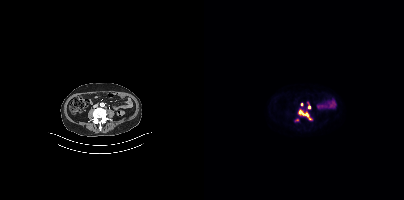
Coordinates are pixels of the whole 404×200 image, on the PET (right) panel. PSMA-avid tumor lesion bounding boxes (x0, y0)-(x1, y1): (299, 109)-(312, 120) / (308, 103)-(310, 108). Small PSMA-avid foci (2 to 4 PET voxels across) near (center x, center y): (301, 104) / (297, 119).